- Left: CT. Right: PSMA PET, same axial level, 18F tracer
- slice 154 of 299
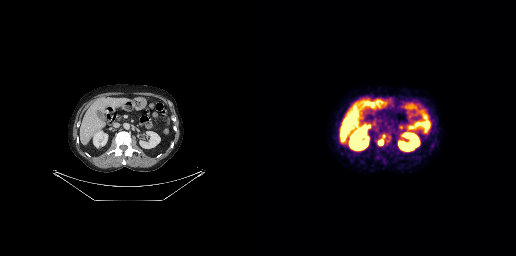
Findings: Coordinates are pixels of the whole 516×256 image, on the PET (right) panel. (showing 1 of 3 foci) PSMA-avid tumor lesion bounding box (x1, y1, x2, y2): x1=378 y1=135 x2=385 y2=145.